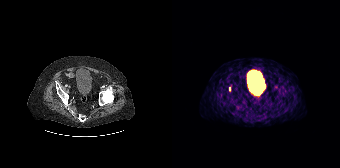
Coordinates are pixels of the whole 340×168 image, on the PET (right) panel. Small PSMA-avid focus (2 to 4 PET voxels across) near (center x, center y): (229, 89). Paired axial CT (left) and PSMA PET (right), 68Ga-PSMA tracer. Slice position z = -1564 mm. PET matrix 168×168, 4.1 mm in-plane voxel size.